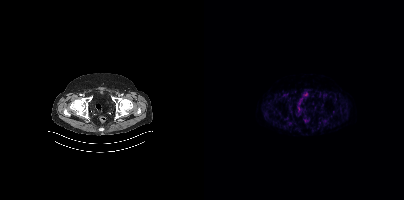
No tumor lesions annotated on this slice.